modality: PSMA PET/CT | tracer: [18F]PSMA-1007 | view: axial
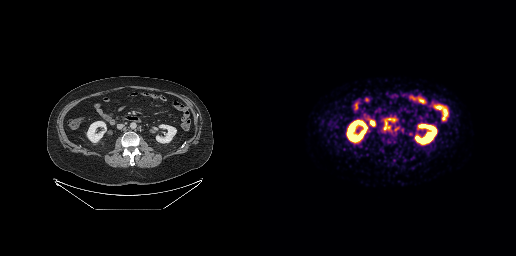
Coordinates are pixels of the whole 516×256 image, on the PET (right) panel. PSMA-avid tumor lesion bounding box (x0,y0,x1,y1): [383,125,388,130]. Small PSMA-avid focus (2 to 4 PET voxels across) near (center x, center y): (385, 121).